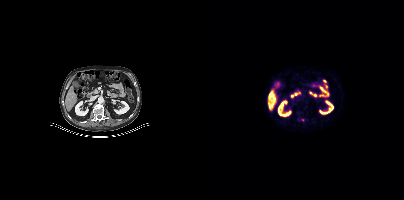
Coordinates are pixels of the whole 404×200 image, on the PET (right) panel. Small PSMA-avid focus (2 to 4 PET voxels across) near (center x, center y): (302, 119).